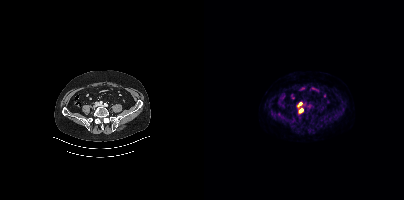
Left: CT. Right: PSMA PET, same axial level, 18F-PSMA tracer. PET matrix 200×200, 4.1 mm in-plane voxel size. Coordinates are pixels of the whole 404×200 image, on the PET (right) panel. Small PSMA-avid foci (2 to 4 PET voxels across) near (center x, center y): (300, 110) (300, 103).